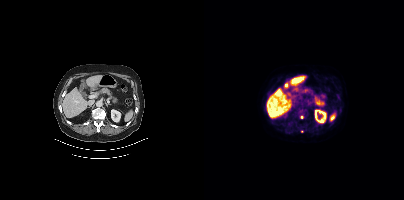
Coordinates are pixels of the whole 404×200 image, on the PET (right) panel. PSMA-avid tumor lesion bounding boxes (x1, y1, x2, y2): x1=296 y1=110 x2=305 y2=118; x1=288 y1=121 x2=292 y2=126; x1=337 y1=95 x2=340 y2=100. Small PSMA-avid focus (2 to 4 PET voxels across) near (center x, center y): (302, 131).
modality: PSMA PET/CT | tracer: [18F]PSMA-1007 | view: axial